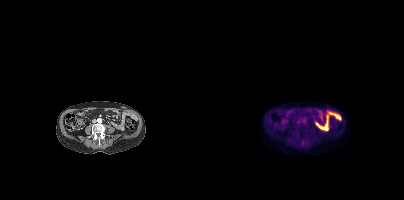
Two-panel axial: CT | PSMA PET, 18F tracer. Slice 150 of 389. Coordinates are pixels of the whole 404×200 image, on the PET (right) panel. PSMA-avid tumor lesion bounding box (x0,y0,x1,y1): [302,140,303,144].